- Left: CT. Right: PSMA PET, same axial level, 18F-PSMA tracer
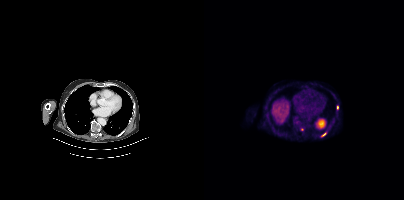
Findings: Coordinates are pixels of the whole 404×200 image, on the PET (right) panel. Small PSMA-avid foci (2 to 4 PET voxels across) near (center x, center y): (337, 107); (302, 129); (323, 134).